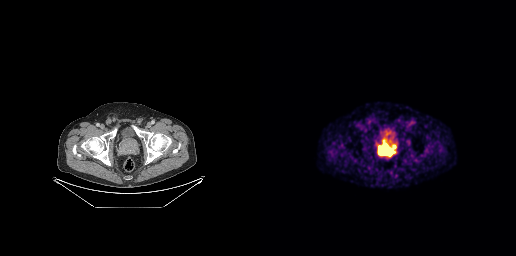
Coordinates are pixels of the whole 516×256 image, on the PET (right) panel. PSMA-avid tumor lesion bounding box (x0, y0)-(x1, y1): (378, 140)-(395, 156). Small PSMA-avid focus (2 to 4 PET voxels across) near (center x, center y): (390, 139).